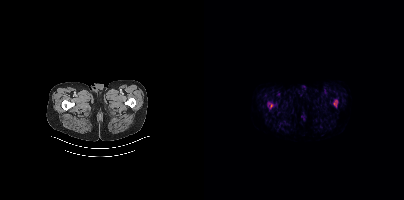
modality: PSMA PET/CT | tracer: 18F | view: axial | PET matrix: 200×200
Coordinates are pixels of the whole 404×200 image, on the PET (right) panel. PSMA-avid tumor lesion bounding boxes (x0,y0,x1,y1): [268,102,273,108]; [334,100,337,106].